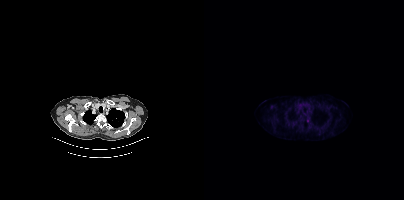
modality: PSMA PET/CT | tracer: [18F]PSMA-1007 | view: axial | PET matrix: 200×200
Coordinates are pixels of the whole 404×200 image, on the PET (right) panel. Small PSMA-avid focus (2 to 4 PET voxels across) near (center x, center y): (308, 120).